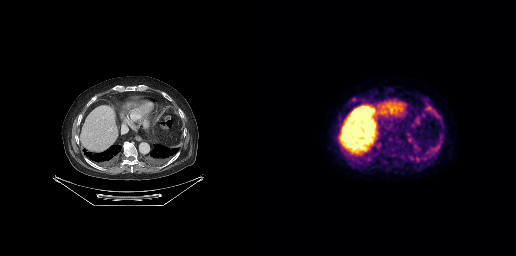
Coordinates are pixels of the whole 516×256 image, on the PET (right) panel. PSMA-avid tumor lesion bounding boxes (x1, y1, x2, y2): x1=427 y1=143 x2=440 y2=157 | x1=426 y1=106 x2=440 y2=118 | x1=414 y1=117 x2=421 y2=124 | x1=408 y1=137 x2=414 y2=143 | x1=352 y1=97 x2=357 y2=101 | x1=376 y1=143 x2=380 y2=148 | x1=406 y1=130 x2=410 y2=134 | x1=409 y1=156 x2=413 y2=160. Small PSMA-avid focus (2 to 4 PET voxels across) near (center x, center y): (417, 158).
modality: PSMA PET/CT | tracer: 18F | view: axial